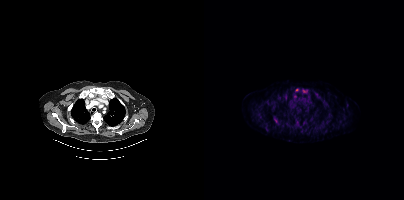
{"modality":"PSMA PET/CT","view":"axial","tracer":"18F-PSMA","image_size":[404,200],"boxes_on":"pet_panel","coord_format":"x0,y0,x1,y1","partial":true,"lesion_bboxes":[],"small_foci_centers":[[295,96],[296,89],[275,120]]}